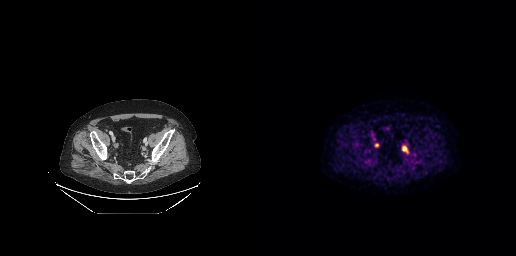
Findings: Coordinates are pixels of the whole 516×256 image, on the PET (right) panel. PSMA-avid tumor lesion bounding boxes (x0, y0)-(x1, y1): (402, 146)-(407, 152); (374, 143)-(379, 147).
- Two-panel axial: CT | PSMA PET, 18F-PSMA tracer
- acquired on GE Discovery 690
- PET matrix 256×256, 2.7 mm in-plane voxel size